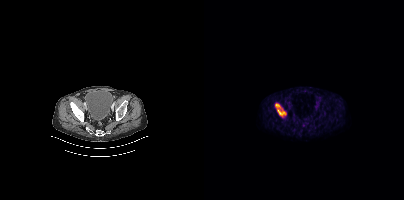
Coordinates are pixels of the whole 404×200 image, on the PET (right) panel. PSMA-avid tumor lesion bounding box (x0, y0)-(x1, y1): (275, 103)-(285, 116).